Technique: Left: CT. Right: PSMA PET, same axial level, 18F-PSMA tracer. PET matrix 200×200, 4.1 mm in-plane voxel size.
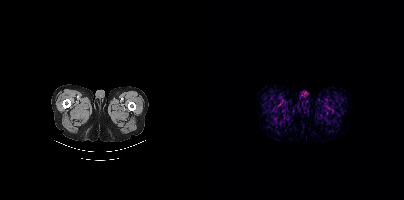
Findings: No PSMA-avid tumor lesions on this slice.